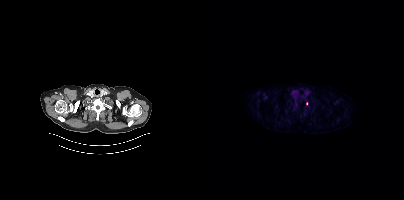
Findings: Coordinates are pixels of the whole 404×200 image, on the PET (right) panel. Small PSMA-avid focus (2 to 4 PET voxels across) near (center x, center y): (306, 103).
Technique: Two-panel axial: CT | PSMA PET, 18F-PSMA tracer. acquired on Siemens Biograph mCT Flow 20. slice position z = -418 mm.